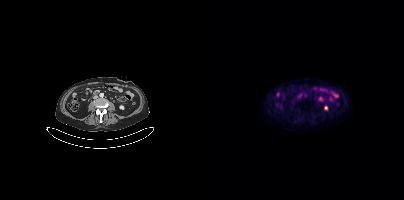
{"modality":"PSMA PET/CT","view":"axial","tracer":"18F-PSMA","image_size":[404,200],"boxes_on":"pet_panel","coord_format":"x0,y0,x1,y1","psma_avid_lesions":false}